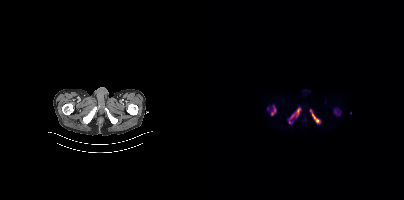
{"image_size":[404,200],"boxes_on":"pet_panel","coord_format":"x0,y0,x1,y1","partial":true,"lesion_bboxes":[[310,110,319,122],[271,105,276,115],[296,108,300,116]],"small_foci_centers":[[292,115],[289,121]],"modality":"PSMA PET/CT","view":"axial","tracer":"[18F]PSMA-1007"}